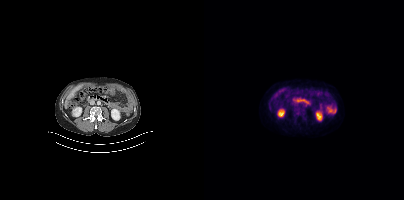
- Two-panel axial: CT | PSMA PET, 18F tracer
- slice 174 of 415
Findings: No tumor lesions annotated on this slice.